Left: CT. Right: PSMA PET, same axial level, [68Ga]Ga-PSMA-11 tracer. Acquired on Siemens Biograph mCT Flow 20. Slice 228 of 411.
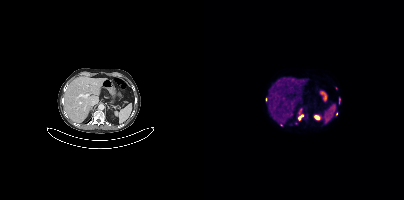
Coordinates are pixels of the whole 404×200 image, on the PET (right) panel. PSMA-avid tumor lesion bounding boxes (partial; 2 more foci not listed):
| # | x0 | y0 | x1 | y1 |
|---|---|---|---|---|
| 1 | 298 | 111 | 303 | 120 |
| 2 | 339 | 98 | 340 | 103 |
Small PSMA-avid foci (2 to 4 PET voxels across) near (center x, center y): (336, 88); (336, 113); (281, 124).